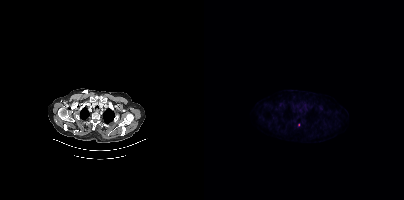
{"modality":"PSMA PET/CT","view":"axial","tracer":"18F","image_size":[404,200],"boxes_on":"pet_panel","coord_format":"x0,y0,x1,y1","lesion_bboxes":[],"small_foci_centers":[[299,124]]}